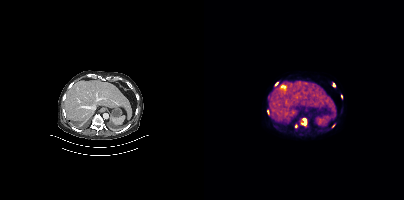
Coordinates are pixels of the whole 404×200 image, on the PET (right) panel. PSMA-avid tumor lesion bounding boxes (x0,y0,x1,y1): [299,118,307,127] [332,82,335,87] [295,124,297,128] [267,110,269,114]. Small PSMA-avid foci (2 to 4 PET voxels across) near (center x, center y): (276, 83) (341, 96) (333, 125). Left: CT. Right: PSMA PET, same axial level, 18F-PSMA tracer. Slice 270 of 444. PET matrix 200×200, 4.1 mm in-plane voxel size.